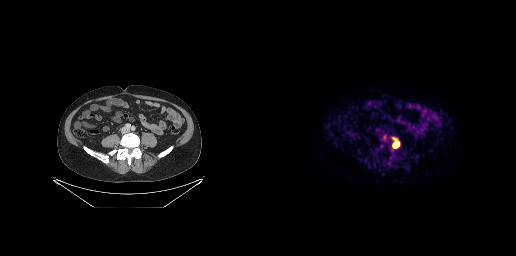
Technique: Left: CT. Right: PSMA PET, same axial level, [68Ga]Ga-PSMA-11 tracer. acquired on GE Discovery 690.
Findings: Coordinates are pixels of the whole 516×256 image, on the PET (right) panel. (showing 1 of 2 foci) PSMA-avid tumor lesion bounding box (x0,y0,x1,y1): [393,141,399,148].